Paired axial CT (left) and PSMA PET (right), 68Ga-PSMA tracer.
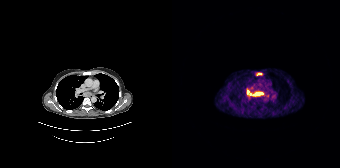
Coordinates are pixels of the whole 340×168 image, on the PET (right) panel. PSMA-avid tumor lesion bounding boxes:
| # | x0 | y0 | x1 | y1 |
|---|---|---|---|---|
| 1 | 247 | 89 | 265 | 96 |
| 2 | 256 | 72 | 262 | 75 |
Small PSMA-avid focus (2 to 4 PET voxels across) near (center x, center y): (267, 95).